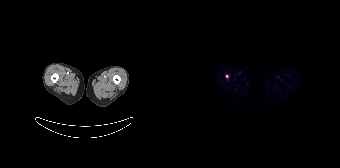
Findings: Coordinates are pixels of the whole 340×168 image, on the PET (right) panel. Small PSMA-avid focus (2 to 4 PET voxels across) near (center x, center y): (226, 76).
- Left: CT. Right: PSMA PET, same axial level, [18F]PSMA-1007 tracer
- slice 8 of 165
- PET matrix 168×168, 4.1 mm in-plane voxel size